modality: PSMA PET/CT | tracer: 18F | view: axial
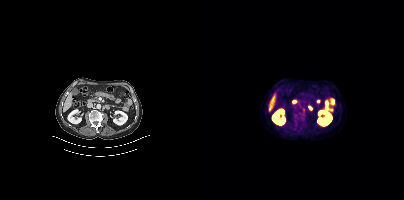
Coordinates are pixels of the whole 404×200 image, on the PET (right) panel. PSMA-avid tumor lesion bounding box (x0,y0,x1,y1): [302,108,305,112].